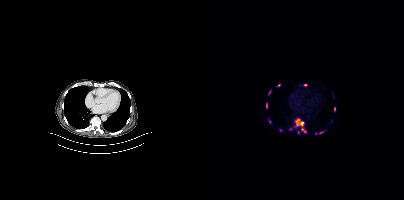
Coordinates are pixels of the whole 404×200 image, on the PET (right) panel. (showing 9 of 11 foci) PSMA-avid tumor lesion bounding boxes (x1, y1, x2, y2): x1=294 y1=118 x2=306 y2=133 | x1=266 y1=103 x2=267 y2=108 | x1=318 y1=131 x2=324 y2=133 | x1=268 y1=90 x2=271 y2=95 | x1=334 y1=107 x2=335 y2=111. Small PSMA-avid foci (2 to 4 PET voxels across) near (center x, center y): (305, 85) | (298, 132) | (278, 85) | (290, 129).